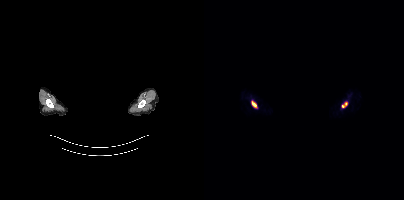
- an anonymization step blacked out a rectangle over the head in this scan
- Two-panel axial: CT | PSMA PET, 68Ga-PSMA tracer
- PET matrix 200×200, 4.1 mm in-plane voxel size
Findings: Coordinates are pixels of the whole 404×200 image, on the PET (right) panel. PSMA-avid tumor lesion bounding boxes (x0,y0,x1,y1): [251,101,257,107], [342,102,347,107].